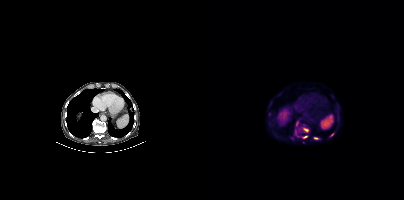
- Two-panel axial: CT | PSMA PET, 18F tracer
- acquired on Siemens Biograph mCT Flow 20
- PET matrix 200×200, 4.1 mm in-plane voxel size
Findings: Coordinates are pixels of the whole 404×200 image, on the PET (right) panel. (showing 6 of 8 foci) PSMA-avid tumor lesion bounding boxes (x0, y0)-(x1, y1): (303, 128)-(308, 132) / (330, 133)-(334, 136). Small PSMA-avid foci (2 to 4 PET voxels across) near (center x, center y): (269, 114) / (304, 136) / (298, 136) / (295, 131).